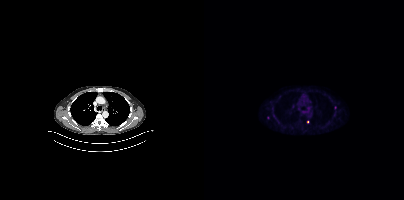
modality: PSMA PET/CT | tracer: [18F]PSMA-1007 | view: axial
Coordinates are pixels of the whole 404×200 image, on the PET (right) panel. Small PSMA-avid foci (2 to 4 PET voxels across) near (center x, center y): (335, 107) (268, 117) (307, 121).